Left: CT. Right: PSMA PET, same axial level, [68Ga]Ga-PSMA-11 tracer.
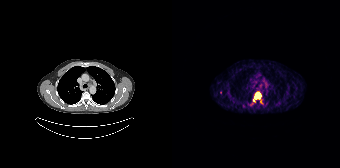
Coordinates are pixels of the whole 340×168 image, on the PET (right) panel. (showing 1 of 2 foci) PSMA-avid tumor lesion bounding box (x1, y1, x2, y2): x1=253 y1=91 x2=261 y2=102.